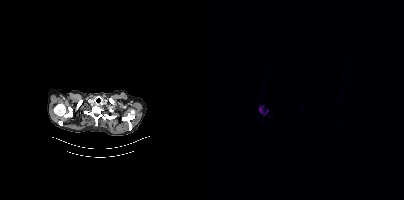
Coordinates are pixels of the whole 404×200 image, on the PET (right) panel. PSMA-avid tumor lesion bounding box (x0,y0,x1,y1): [259,106,268,115].